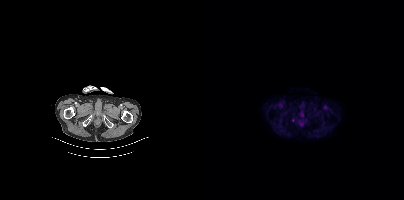
Paired axial CT (left) and PSMA PET (right), 18F-PSMA tracer. Slice 55 of 411. PET matrix 200×200, 4.1 mm in-plane voxel size. Only PSMA-avid lesion pieces thinner than 2 PET voxels on this slice (not listed).